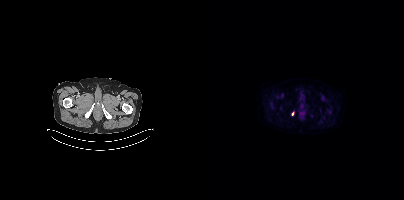
- Paired axial CT (left) and PSMA PET (right), [18F]PSMA-1007 tracer
- slice position z = -1490 mm
- PET matrix 200×200, 4.1 mm in-plane voxel size
Findings: Coordinates are pixels of the whole 404×200 image, on the PET (right) panel. Small PSMA-avid focus (2 to 4 PET voxels across) near (center x, center y): (292, 113).